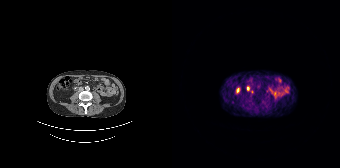
Coordinates are pixels of the whole 340×168 image, on the PET (right) panel. PSMA-avid tumor lesion bounding boxes (partial; 1 more focus not listed):
| # | x0 | y0 | x1 | y1 |
|---|---|---|---|---|
| 1 | 247 | 86 | 249 | 90 |
Two-panel axial: CT | PSMA PET, 68Ga-PSMA tracer. Slice 77 of 195. PET matrix 168×168, 4.1 mm in-plane voxel size.